Two-panel axial: CT | PSMA PET, [18F]PSMA-1007 tracer. Slice position z = -1290 mm. PET matrix 200×200, 4.1 mm in-plane voxel size.
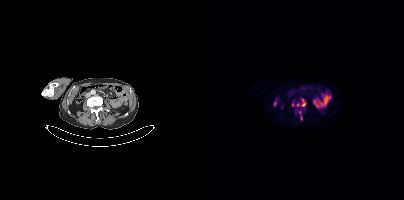
Coordinates are pixels of the whole 404×200 image, on the PET (right) panel. PSMA-avid tumor lesion bounding boxes (partial; 1 more focus not listed):
| # | x0 | y0 | x1 | y1 |
|---|---|---|---|---|
| 1 | 301 | 102 | 305 | 107 |
| 2 | 299 | 111 | 301 | 119 |
Small PSMA-avid foci (2 to 4 PET voxels across) near (center x, center y): (297, 104); (293, 104).